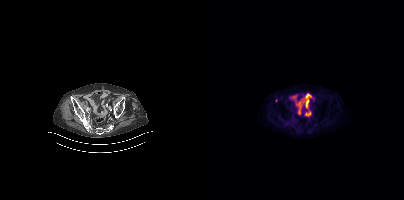
Coordinates are pixels of the whole 404×200 image, on the PET (right) panel. Small PSMA-avid focus (2 to 4 PET voxels across) near (center x, center y): (276, 100).